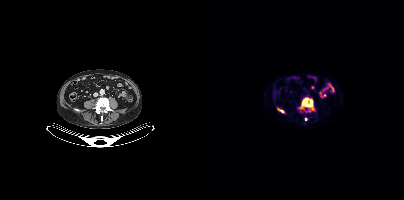
{"image_size":[404,200],"boxes_on":"pet_panel","coord_format":"x0,y0,x1,y1","lesion_bboxes":[[299,98,312,109],[278,108,283,112]],"small_foci_centers":[[305,119],[309,110]],"modality":"PSMA PET/CT","view":"axial","tracer":"[18F]PSMA-1007"}